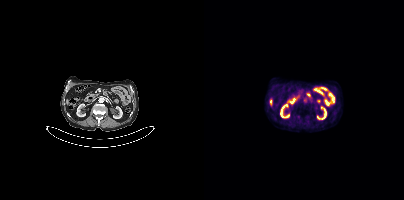
{"image_size":[404,200],"boxes_on":"pet_panel","coord_format":"x0,y0,x1,y1","psma_avid_lesions":false,"modality":"PSMA PET/CT","view":"axial","tracer":"18F"}